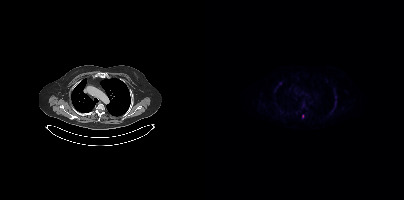
Technique: Left: CT. Right: PSMA PET, same axial level, 18F tracer. PET matrix 200×200, 4.1 mm in-plane voxel size.
Findings: Coordinates are pixels of the whole 404×200 image, on the PET (right) panel. Small PSMA-avid focus (2 to 4 PET voxels across) near (center x, center y): (302, 116).